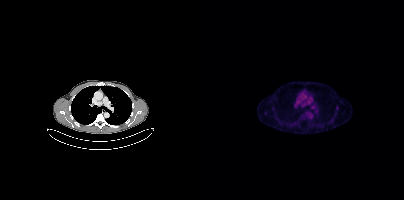
Paired axial CT (left) and PSMA PET (right), [18F]PSMA-1007 tracer. Slice 286 of 417.
Coordinates are pixels of the whole 404×200 image, on the PET (right) panel. PSMA-avid tumor lesion bounding boxes:
| # | x0 | y0 | x1 | y1 |
|---|---|---|---|---|
| 1 | 336 | 106 | 338 | 110 |
Small PSMA-avid focus (2 to 4 PET voxels across) near (center x, center y): (265, 113).